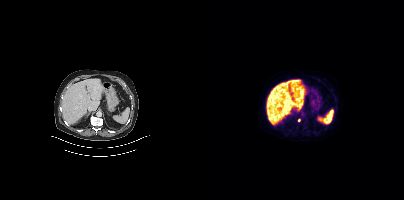
Coordinates are pixels of the whole 404×200 image, on the PET (right) panel. Small PSMA-avid focus (2 to 4 PET voxels across) near (center x, center y): (299, 119).